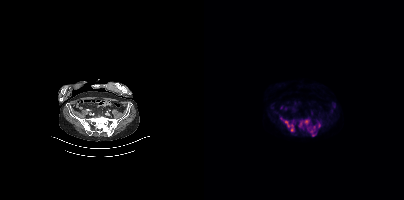
Findings: Coordinates are pixels of the whole 404×200 image, on the PET (right) panel. PSMA-avid tumor lesion bounding boxes (x1, y1, x2, y2): x1=308 y1=121 x2=320 y2=136 | x1=298 y1=119 x2=309 y2=130 | x1=281 y1=117 x2=293 y2=131.
Technique: Two-panel axial: CT | PSMA PET, 18F tracer. acquired on Siemens Biograph mCT Flow 20. slice 124 of 415.